Two-panel axial: CT | PSMA PET, 18F tracer. Acquired on Siemens Biograph mCT Flow 20. Slice 87 of 415. PET matrix 200×200, 4.1 mm in-plane voxel size.
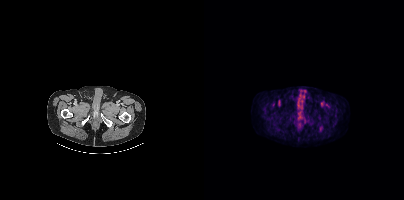
No PSMA-avid tumor lesions on this slice.